Two-panel axial: CT | PSMA PET, [18F]PSMA-1007 tracer. Acquired on Siemens Biograph mCT Flow 20. PET matrix 200×200, 4.1 mm in-plane voxel size. Facial anatomy redacted by setting a rectangular region of the head to black.
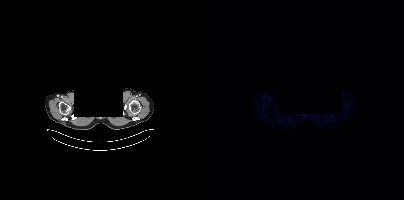
Negative for PSMA-avid disease on this slice.